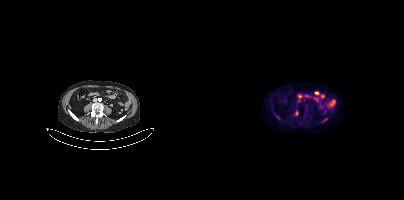
Two-panel axial: CT | PSMA PET, [18F]PSMA-1007 tracer. Slice 128 of 373. PET matrix 200×200, 4.1 mm in-plane voxel size. Coordinates are pixels of the whole 404×200 image, on the PET (right) panel. Small PSMA-avid focus (2 to 4 PET voxels across) near (center x, center y): (296, 112).